Technique: Paired axial CT (left) and PSMA PET (right), 18F tracer. acquired on Siemens Biograph mCT Flow 20. PET matrix 200×200, 4.1 mm in-plane voxel size.
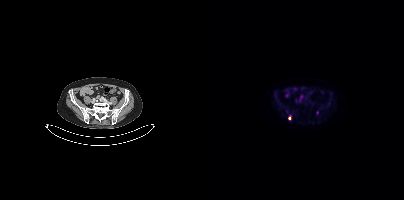
Findings: Coordinates are pixels of the whole 404×200 image, on the PET (right) panel. Small PSMA-avid focus (2 to 4 PET voxels across) near (center x, center y): (289, 118).